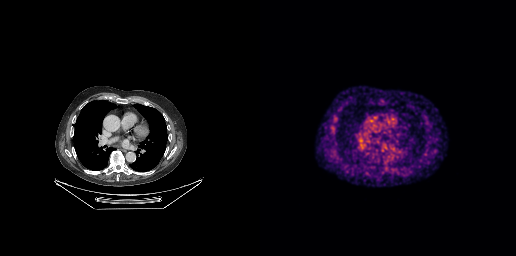
modality: PSMA PET/CT | tracer: [18F]PSMA-1007 | view: axial | PET matrix: 256×256
Coordinates are pixels of the whole 516×256 image, on the PET (right) panel. PSMA-avid tumor lesion bounding box (x0, y0)-(x1, y1): (334, 117)-(337, 122). Small PSMA-avid focus (2 to 4 PET voxels across) near (center x, center y): (332, 126).